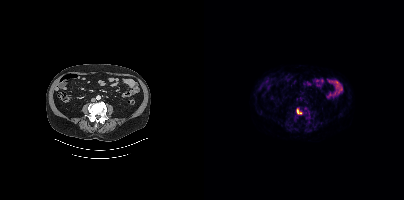
Findings: Coordinates are pixels of the whole 404×200 image, on the PET (right) panel. PSMA-avid tumor lesion bounding box (x0, y0)-(x1, y1): (296, 108)-(302, 114).
- Paired axial CT (left) and PSMA PET (right), [18F]PSMA-1007 tracer
- PET matrix 200×200, 4.1 mm in-plane voxel size